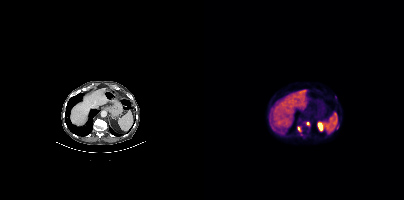
Left: CT. Right: PSMA PET, same axial level, 18F-PSMA tracer. Slice position z = -109 mm.
Coordinates are pixels of the whole 404×200 image, on the PET (right) panel. PSMA-avid tumor lesion bounding boxes:
| # | x0 | y0 | x1 | y1 |
|---|---|---|---|---|
| 1 | 297 | 126 | 301 | 131 |
Small PSMA-avid focus (2 to 4 PET voxels across) near (center x, center y): (308, 123).